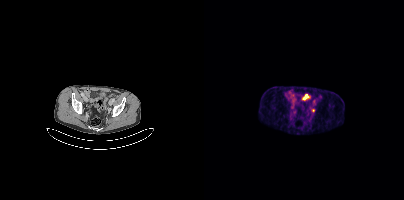
Left: CT. Right: PSMA PET, same axial level, 68Ga tracer. Coordinates are pixels of the whole 404×200 image, on the PET (right) panel. Small PSMA-avid focus (2 to 4 PET voxels across) near (center x, center y): (313, 110).